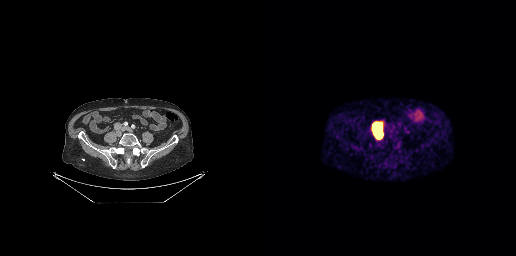
{"modality":"PSMA PET/CT","view":"axial","tracer":"68Ga-PSMA","image_size":[516,256],"boxes_on":"pet_panel","coord_format":"x0,y0,x1,y1","lesion_bboxes":[[374,123,381,137]]}